Technique: Left: CT. Right: PSMA PET, same axial level, 68Ga-PSMA tracer. acquired on GE Discovery 690. slice 81 of 263. PET matrix 256×256, 2.7 mm in-plane voxel size.
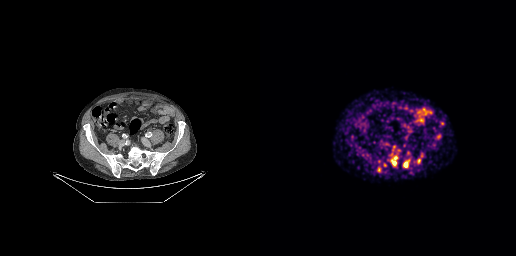
Findings: Coordinates are pixels of the whole 516×256 image, on the PET (right) panel. (showing 5 of 6 foci) PSMA-avid tumor lesion bounding boxes (x0, y0)-(x1, y1): (404, 162)-(407, 166); (437, 134)-(440, 138); (417, 159)-(420, 163). Small PSMA-avid foci (2 to 4 PET voxels across) near (center x, center y): (394, 162); (395, 157).